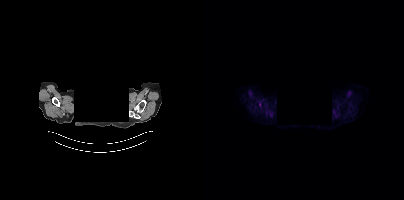
An anonymization step blacked out a rectangle over the head in this scan. Two-panel axial: CT | PSMA PET, 18F tracer. Acquired on Siemens Biograph mCT Flow 20. PET matrix 200×200, 4.1 mm in-plane voxel size.
Coordinates are pixels of the whole 404×200 image, on the PET (right) panel. PSMA-avid tumor lesion bounding boxes:
| # | x0 | y0 | x1 | y1 |
|---|---|---|---|---|
| 1 | 259 | 102 | 260 | 106 |